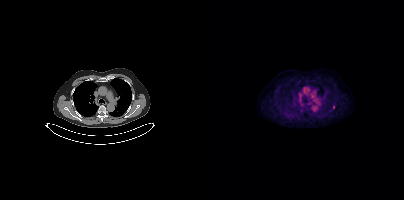
Paired axial CT (left) and PSMA PET (right), 18F tracer. Acquired on Siemens Biograph mCT Flow 20. Coordinates are pixels of the whole 404×200 image, on the PET (right) panel. Small PSMA-avid focus (2 to 4 PET voxels across) near (center x, center y): (333, 106).